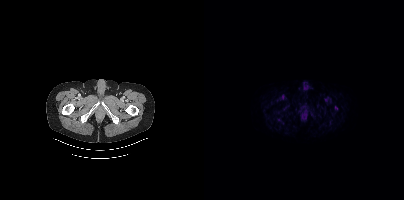
Findings: Only PSMA-avid lesion pieces thinner than 2 PET voxels on this slice (not listed).
Technique: Paired axial CT (left) and PSMA PET (right), [18F]PSMA-1007 tracer.